- Left: CT. Right: PSMA PET, same axial level, [18F]PSMA-1007 tracer
- PET matrix 200×200, 4.1 mm in-plane voxel size
- an anonymization step blacked out a rectangle over the head in this scan
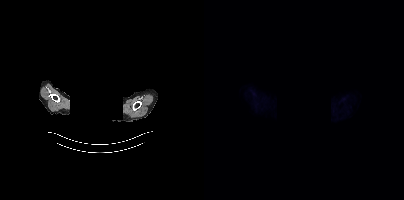
Findings: No tumor lesions annotated on this slice.